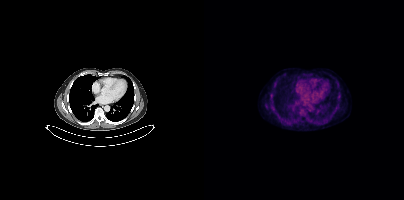
Findings: No tumor lesions annotated on this slice.
- Left: CT. Right: PSMA PET, same axial level, [18F]PSMA-1007 tracer
- slice position z = -1081 mm
- PET matrix 200×200, 4.1 mm in-plane voxel size